- Paired axial CT (left) and PSMA PET (right), [18F]PSMA-1007 tracer
- acquired on Siemens Biograph mCT Flow 20
- slice position z = 364 mm
- PET matrix 200×200, 4.1 mm in-plane voxel size
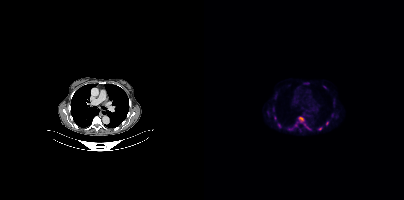
Findings: Coordinates are pixels of the whole 404×200 image, on the PET (right) panel. PSMA-avid tumor lesion bounding boxes (x0,y0,x1,y1): [298,117,304,122] [273,107,274,111] [304,124,310,129] [274,115,275,119]. Small PSMA-avid foci (2 to 4 PET voxels across) near (center x, center y): (279, 125) (268, 112) (327, 123) (320, 128) (324, 87) (295, 125) (290, 128).